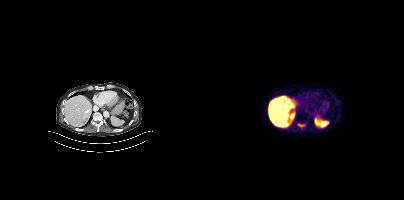
Paired axial CT (left) and PSMA PET (right), 18F tracer. Acquired on Siemens Biograph mCT Flow 20. PET matrix 200×200, 4.1 mm in-plane voxel size.
Coordinates are pixels of the whole 404×200 image, on the PET (right) panel. PSMA-avid tumor lesion bounding boxes (partial; 1 more focus not listed):
| # | x0 | y0 | x1 | y1 |
|---|---|---|---|---|
| 1 | 298 | 123 | 305 | 127 |